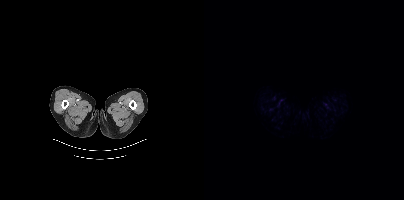
Technique: Left: CT. Right: PSMA PET, same axial level, 18F-PSMA tracer. acquired on Siemens Biograph mCT Flow 20. PET matrix 200×200, 4.1 mm in-plane voxel size.
Findings: No PSMA-avid tumor lesions on this slice.